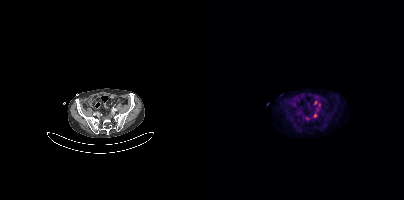
Coordinates are pixels of the whole 404×200 image, on the PET (right) panel. PSMA-avid tumor lesion bounding box (x0,y0,x1,y1): [313,112,317,117]. Small PSMA-avid foci (2 to 4 PET voxels across) near (center x, center y): (307, 118); (315, 102); (319, 104). Paired axial CT (left) and PSMA PET (right), 18F tracer. PET matrix 200×200, 4.1 mm in-plane voxel size.